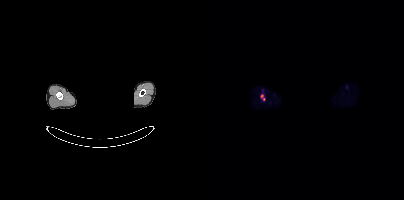
Coordinates are pixels of the whole 404×200 image, on the PET (right) panel. (showing 1 of 2 foci) PSMA-avid tumor lesion bounding box (x0,y0,x1,y1): [260,94,265,101].
Any black rectangle over the head is a privacy mask, not anatomy.